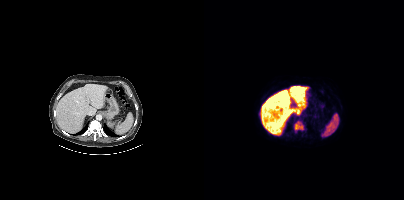
{"modality":"PSMA PET/CT","view":"axial","tracer":"18F","image_size":[404,200],"boxes_on":"pet_panel","coord_format":"x0,y0,x1,y1","lesion_bboxes":[[294,121,303,130]]}